modality: PSMA PET/CT | tracer: [18F]PSMA-1007 | view: axial | PET matrix: 256×256
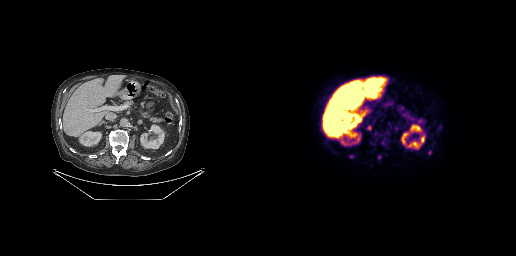
Coordinates are pixels of the whole 516×256 image, on the PET (right) panel. (showing 3 of 4 foci) PSMA-avid tumor lesion bounding boxes (x0, y0)-(x1, y1): (367, 125)-(371, 130) / (428, 150)-(431, 154) / (349, 155)-(353, 158).